modality: PSMA PET/CT | tracer: 18F | view: axial
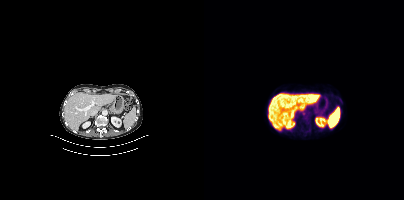
Coordinates are pixels of the whole 404×200 image, on the PET (right) panel. Small PSMA-avid focus (2 to 4 PET voxels across) near (center x, center y): (303, 113).